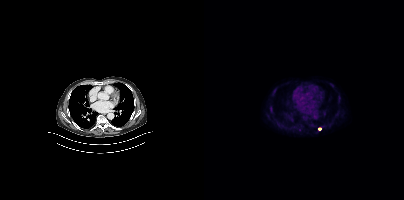
{"modality":"PSMA PET/CT","view":"axial","tracer":"[18F]PSMA-1007","image_size":[404,200],"boxes_on":"pet_panel","coord_format":"x0,y0,x1,y1","lesion_bboxes":[],"small_foci_centers":[[319,128]]}